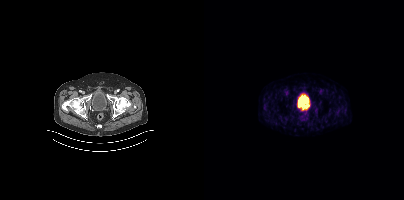
No tumor lesions annotated on this slice. Left: CT. Right: PSMA PET, same axial level, 68Ga-PSMA tracer. Acquired on Siemens Biograph mCT Flow 20. PET matrix 200×200, 4.1 mm in-plane voxel size.